Two-panel axial: CT | PSMA PET, [18F]PSMA-1007 tracer. Slice position z = -1240 mm.
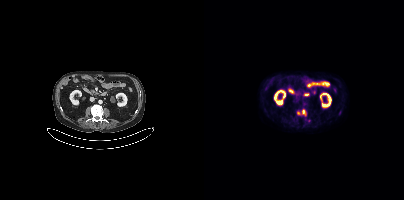
Coordinates are pixels of the whole 404×200 image, on the PET (right) panel. (showing 1 of 2 foci) Small PSMA-avid focus (2 to 4 PET voxels across) near (center x, center y): (303, 111).